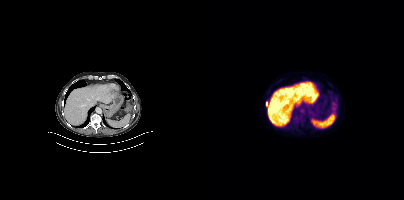
modality: PSMA PET/CT | tracer: 18F-PSMA | view: axial
Coordinates are pixels of the whole 404×200 image, on the PET (right) panel. Small PSMA-avid focus (2 to 4 PET voxels across) near (center x, center y): (266, 103).